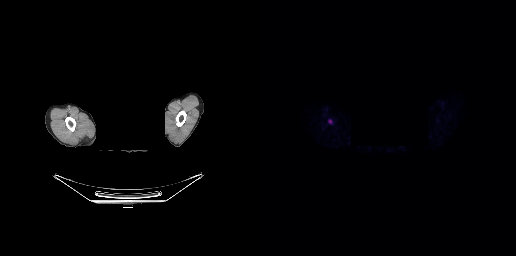
Coordinates are pixels of the whole 516×256 image, on the PET (right) panel. Small PSMA-avid focus (2 to 4 PET voxels across) near (center x, center y): (330, 121).
redaction: facial region redacted | modality: PSMA PET/CT | tracer: 18F-PSMA | view: axial | PET matrix: 256×256